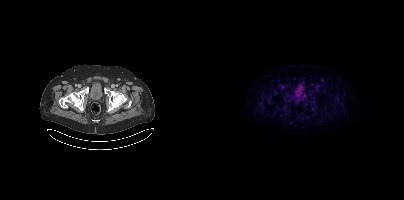
This slice has no annotated PSMA-avid lesion.